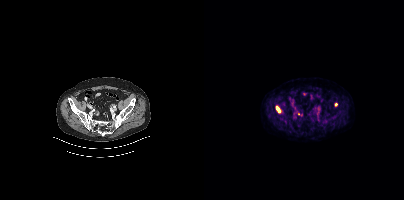
Paired axial CT (left) and PSMA PET (right), [18F]PSMA-1007 tracer. Acquired on Siemens Biograph mCT Flow 20. Coordinates are pixels of the whole 404×200 image, on the PET (right) panel. PSMA-avid tumor lesion bounding box (x1, y1, x2, y2): x1=276 y1=107 x2=280 y2=112. Small PSMA-avid focus (2 to 4 PET voxels across) near (center x, center y): (336, 104).